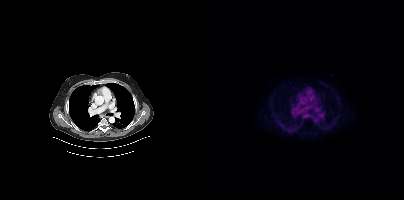
No tumor lesions annotated on this slice. Left: CT. Right: PSMA PET, same axial level, [18F]PSMA-1007 tracer. Acquired on Siemens Biograph mCT Flow 20.